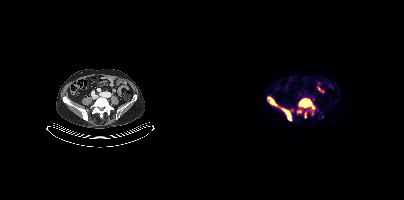
- Left: CT. Right: PSMA PET, same axial level, 18F tracer
- acquired on Siemens Biograph mCT Flow 20
- PET matrix 200×200, 4.1 mm in-plane voxel size
Findings: Coordinates are pixels of the whole 404×200 image, on the PET (right) panel. PSMA-avid tumor lesion bounding boxes (x0, y0)-(x1, y1): (299, 99)-(314, 108) | (281, 108)-(291, 120) | (268, 97)-(277, 106) | (297, 109)-(301, 113). Small PSMA-avid foci (2 to 4 PET voxels across) near (center x, center y): (312, 112) | (305, 115).